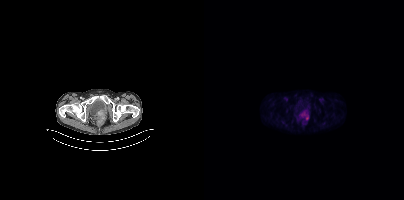
Left: CT. Right: PSMA PET, same axial level, 18F-PSMA tracer. Coordinates are pixels of the whole 404×200 image, on the PET (right) panel. PSMA-avid tumor lesion bounding box (x0,y0,x1,y1): [301,112,308,120].